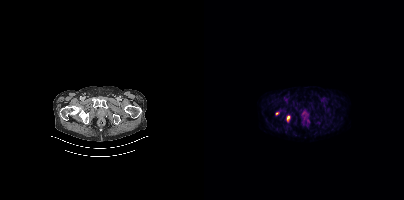
- Left: CT. Right: PSMA PET, same axial level, 18F-PSMA tracer
- slice 37 of 427
Findings: Coordinates are pixels of the whole 404×200 image, on the PET (right) panel. PSMA-avid tumor lesion bounding box (x0, y0)-(x1, y1): (286, 115)-(290, 121). Small PSMA-avid focus (2 to 4 PET voxels across) near (center x, center y): (277, 113).